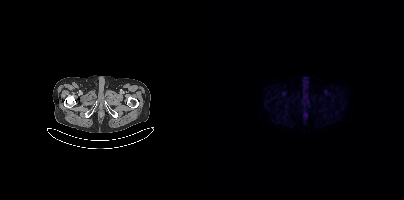
No PSMA-avid tumor lesions on this slice. Paired axial CT (left) and PSMA PET (right), 18F-PSMA tracer. Slice 39 of 419.